- Left: CT. Right: PSMA PET, same axial level, [18F]PSMA-1007 tracer
- slice position z = -1362 mm
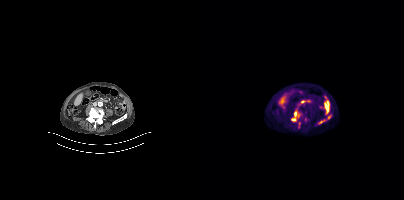
Findings: Coordinates are pixels of the whole 404×200 image, on the PET (right) panel. (showing 2 of 3 foci) PSMA-avid tumor lesion bounding boxes (x1, y1, x2, y2): x1=291 y1=110 x2=301 y2=121; x1=298 y1=122 x2=300 y2=128.